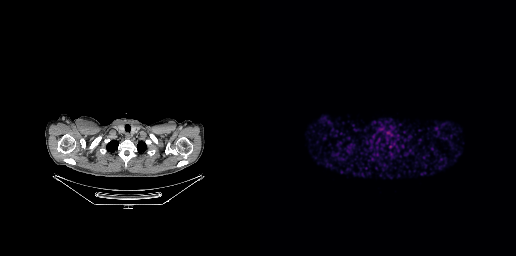
Negative for PSMA-avid disease on this slice.
modality: PSMA PET/CT | tracer: [68Ga]Ga-PSMA-11 | view: axial | PET matrix: 256×256